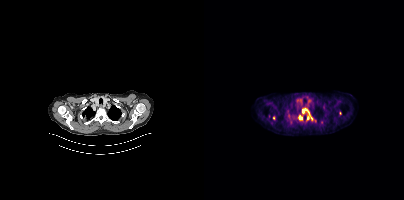
{"modality":"PSMA PET/CT","view":"axial","tracer":"18F","image_size":[404,200],"boxes_on":"pet_panel","coord_format":"x0,y0,x1,y1","partial":true,"lesion_bboxes":[[302,108,312,120],[298,115,302,120]]}